Privacy masking over the head, with the pixels inside a rectangle set to black.
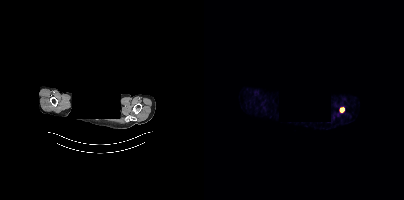
Coordinates are pixels of the whole 404×200 image, on the PET (right) panel. Small PSMA-avid focus (2 to 4 PET voxels across) near (center x, center y): (341, 109).